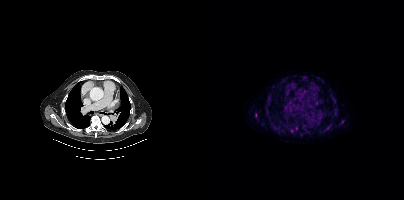
Two-panel axial: CT | PSMA PET, 18F tracer. Acquired on Siemens Biograph mCT Flow 20. PET matrix 200×200, 4.1 mm in-plane voxel size. Coordinates are pixels of the whole 404×200 image, on the PET (right) panel. (showing 3 of 4 foci) Small PSMA-avid foci (2 to 4 PET voxels across) near (center x, center y): (255, 115) / (296, 128) / (291, 130).